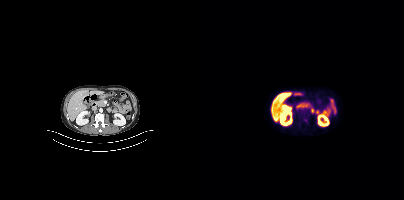
No PSMA-avid tumor lesions on this slice.